Technique: Left: CT. Right: PSMA PET, same axial level, [18F]PSMA-1007 tracer. slice position z = -590 mm. PET matrix 200×200, 4.1 mm in-plane voxel size.
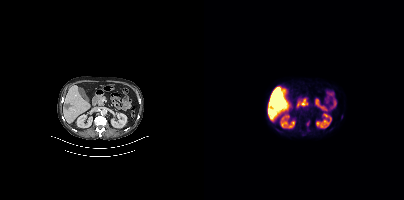
Findings: Coordinates are pixels of the whole 404×200 image, on the PET (right) panel. PSMA-avid tumor lesion bounding box (x0, y0)-(x1, y1): (306, 121)-(309, 126).